Technique: Paired axial CT (left) and PSMA PET (right), [18F]PSMA-1007 tracer. acquired on Siemens Biograph mCT Flow 20. slice 232 of 429.
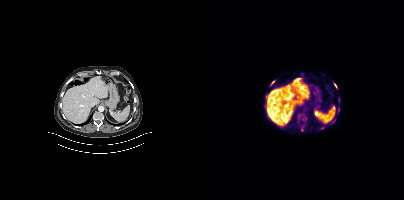
Findings: Coordinates are pixels of the whole 404×200 image, on the PET (right) panel. (showing 5 of 6 foci) Small PSMA-avid foci (2 to 4 PET voxels across) near (center x, center y): (272, 82) / (335, 85) / (338, 109) / (334, 120) / (322, 127).